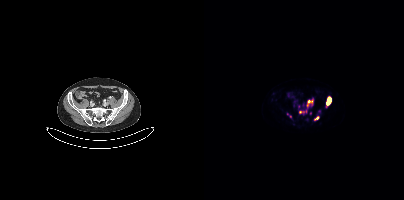
Technique: Two-panel axial: CT | PSMA PET, [68Ga]Ga-PSMA-11 tracer. acquired on Siemens Biograph mCT Flow 20. slice 111 of 411.
Findings: Coordinates are pixels of the whole 404×200 image, on the PET (right) panel. (showing 6 of 7 foci) PSMA-avid tumor lesion bounding boxes (x0,y0,x1,y1): [326,97,331,104], [306,100,312,107], [314,116,319,120]. Small PSMA-avid foci (2 to 4 PET voxels across) near (center x, center y): (300, 112), (290, 116), (287, 113).